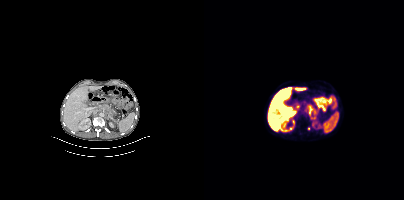
{"modality":"PSMA PET/CT","view":"axial","tracer":"18F","image_size":[404,200],"boxes_on":"pet_panel","coord_format":"x0,y0,x1,y1","lesion_bboxes":[[308,105,317,119]],"small_foci_centers":[[309,128]]}